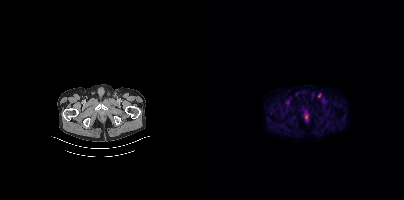
Coordinates are pixels of the whole 404×200 image, on the PET (right) panel. (showing 1 of 2 foci) PSMA-avid tumor lesion bounding box (x0,y0,x1,y1): [318,93,321,97].